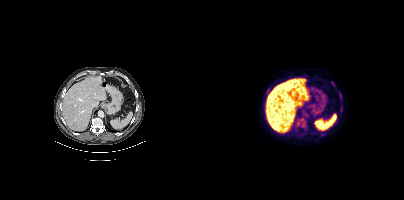
Technique: Left: CT. Right: PSMA PET, same axial level, 18F tracer.
Findings: Coordinates are pixels of the whole 404×200 image, on the PET (right) panel. PSMA-avid tumor lesion bounding boxes (x0,y0,x1,y1): [339,91,341,95]; [340,108,342,112]. Small PSMA-avid focus (2 to 4 PET voxels across) near (center x, center y): (333, 84).